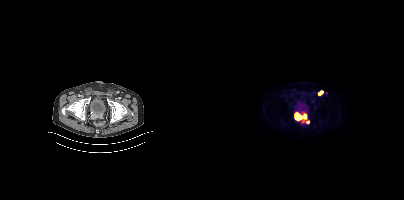
{"modality":"PSMA PET/CT","view":"axial","tracer":"[18F]PSMA-1007","image_size":[404,200],"boxes_on":"pet_panel","coord_format":"x0,y0,x1,y1","partial":true,"lesion_bboxes":[[294,112,309,123],[318,90,323,95]]}